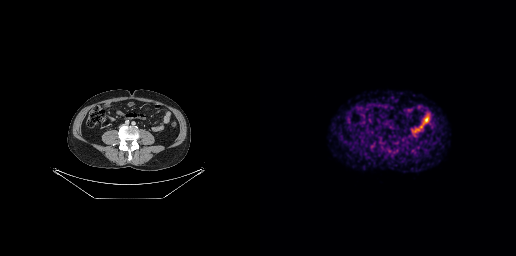
{"modality":"PSMA PET/CT","view":"axial","tracer":"[68Ga]Ga-PSMA-11","image_size":[516,256],"boxes_on":"pet_panel","coord_format":"x0,y0,x1,y1","psma_avid_lesions":false}